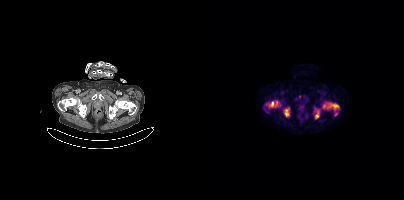
Coordinates are pixels of the whole 404×200 image, on the PET (right) panel. (showing 5 of 6 foci) PSMA-avid tumor lesion bounding boxes (x0, y0)-(x1, y1): (323, 103)-(339, 109) | (285, 109)-(288, 115) | (315, 110)-(318, 118) | (271, 102)-(273, 106). Small PSMA-avid focus (2 to 4 PET voxels across) near (center x, center y): (336, 114).